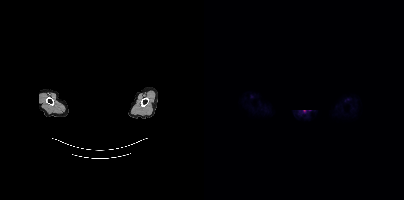
- Left: CT. Right: PSMA PET, same axial level, 68Ga-PSMA tracer
- slice position z = -916 mm
- privacy masking over the head, with the pixels inside a rectangle set to black
Findings: Coordinates are pixels of the whole 404×200 image, on the PET (right) panel. Small PSMA-avid focus (2 to 4 PET voxels across) near (center x, center y): (304, 111).